Left: CT. Right: PSMA PET, same axial level, 18F-PSMA tracer. Acquired on Siemens Biograph mCT Flow 20.
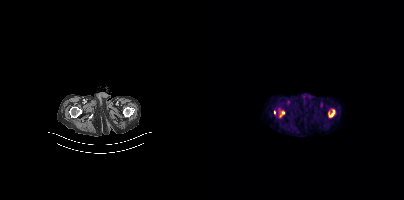
Coordinates are pixels of the whole 404×200 image, on the PET (right) panel. PSMA-avid tumor lesion bounding boxes (x1, y1, x2, y2): x1=279 y1=110 x2=284 y2=117; x1=274 y1=110 x2=275 y2=114.